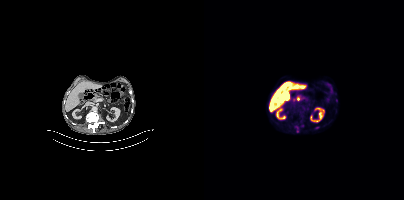
Coordinates are pixels of the whole 404×200 image, on the PET (right) panel. (showing 1 of 3 foci) PSMA-avid tumor lesion bounding box (x1, y1, x2, y2): x1=315 y1=126 x2=319 y2=129.